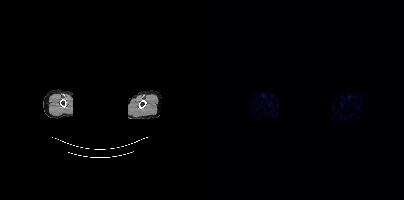
{"modality":"PSMA PET/CT","view":"axial","tracer":"68Ga","image_size":[404,200],"boxes_on":"pet_panel","coord_format":"x0,y0,x1,y1","redaction":"face masked with black rectangle","psma_avid_lesions":false}